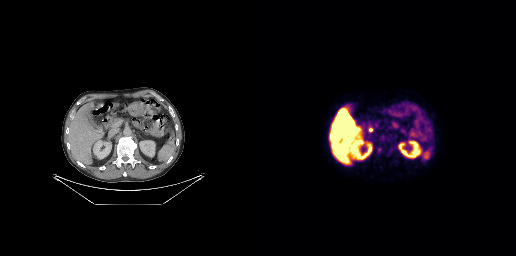
Coordinates are pixels of the whole 516×256 image, on the PET (right) panel. Small PSMA-avid focus (2 to 4 PET voxels across) near (center x, center y): (379, 149).